Paired axial CT (left) and PSMA PET (right), 68Ga-PSMA tracer. Slice position z = -1509 mm. PET matrix 200×200, 4.1 mm in-plane voxel size.
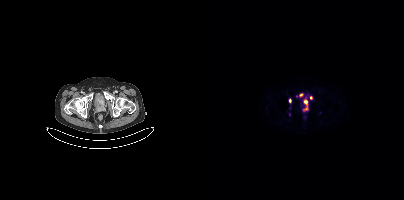
Coordinates are pixels of the whole 404×200 image, on the PET (right) panel. (showing 6 of 7 foci) PSMA-avid tumor lesion bounding boxes (x1, y1, x2, y2): x1=303 y1=100 x2=308 y2=110; x1=299 y1=93 x2=303 y2=96. Small PSMA-avid foci (2 to 4 PET voxels across) near (center x, center y): (311, 97); (306, 97); (289, 114); (289, 100).